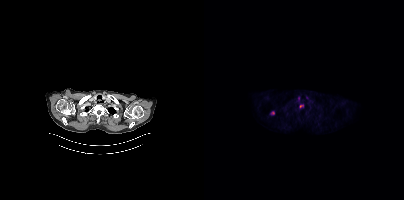
Findings: Coordinates are pixels of the whole 404×200 image, on the PET (right) panel. Small PSMA-avid foci (2 to 4 PET voxels across) near (center x, center y): (272, 112) | (301, 106).
- Two-panel axial: CT | PSMA PET, [18F]PSMA-1007 tracer
- acquired on Siemens Biograph mCT Flow 20
- slice 349 of 421